- Paired axial CT (left) and PSMA PET (right), [18F]PSMA-1007 tracer
- PET matrix 200×200, 4.1 mm in-plane voxel size
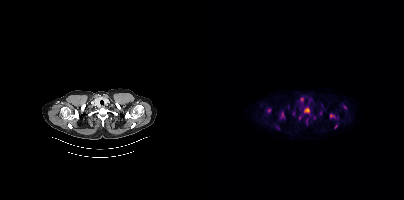
Findings: Coordinates are pixels of the whole 404×200 image, on the PET (right) panel. (showing 10 of 12 foci) PSMA-avid tumor lesion bounding boxes (x0,y0,x1,y1): [304,107,309,113], [280,112,284,118], [305,118,308,125], [330,114,334,117]. Small PSMA-avid foci (2 to 4 PET voxels across) near (center x, center y): (268, 110), (336, 126), (301, 99), (277, 127), (299, 117), (344, 106).